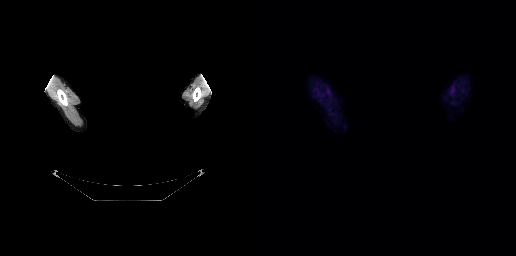
{"modality":"PSMA PET/CT","view":"axial","tracer":"18F-PSMA","image_size":[516,256],"boxes_on":"pet_panel","coord_format":"x0,y0,x1,y1","redaction":"facial region redacted","psma_avid_lesions":false}